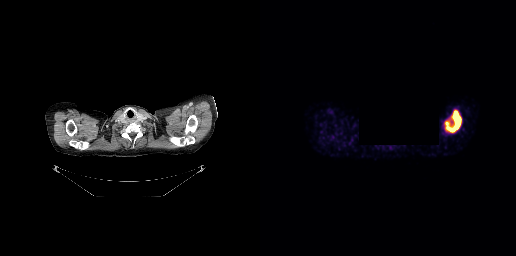
Two-panel axial: CT | PSMA PET, 68Ga-PSMA tracer. Slice 271 of 299. Any black rectangle here is a de-identification mask.
Coordinates are pixels of the whole 516×256 image, on the PET (right) panel. PSMA-avid tumor lesion bounding boxes:
| # | x0 | y0 | x1 | y1 |
|---|---|---|---|---|
| 1 | 445 | 110 | 461 | 132 |